modality: PSMA PET/CT | tracer: [68Ga]Ga-PSMA-11 | view: axial | PET matrix: 200×200 | deidentification: rectangular block over head set to black
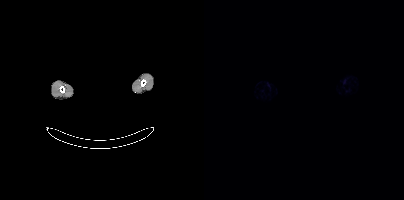
Negative for PSMA-avid disease on this slice.